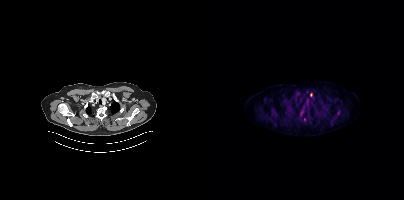
Coordinates are pixels of the whole 404×200 image, on the PET (right) panel. (showing 2 of 4 foci) Small PSMA-avid foci (2 to 4 PET voxels across) near (center x, center y): (311, 94); (300, 113).